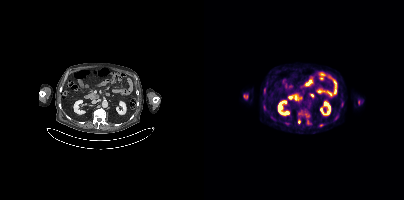
{"modality":"PSMA PET/CT","view":"axial","tracer":"[18F]PSMA-1007","image_size":[404,200],"boxes_on":"pet_panel","coord_format":"x0,y0,x1,y1","partial":true,"lesion_bboxes":[[264,88,265,92]],"small_foci_centers":[[299,121],[321,125],[342,102]]}